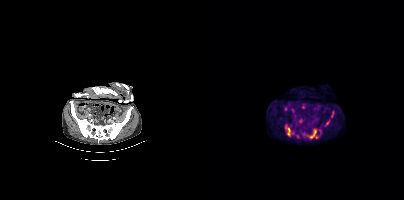
Coordinates are pixels of the whole 404×200 image, on the PET (right) panel. PSMA-avid tumor lesion bounding boxes (x1, y1, x2, y2): x1=305 y1=128 x2=318 y2=138; x1=285 y1=125 x2=294 y2=136; x1=331 y1=111 x2=334 y2=117; x1=326 y1=120 x2=329 y2=124. Small PSMA-avid foci (2 to 4 PET voxels across) near (center x, center y): (297, 136); (320, 131).